- Two-panel axial: CT | PSMA PET, [18F]PSMA-1007 tracer
- slice position z = 61 mm
- PET matrix 200×200, 4.1 mm in-plane voxel size
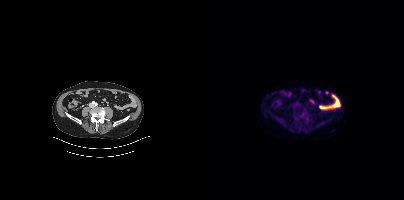
Findings: Coordinates are pixels of the whole 404×200 image, on the PET (right) panel. PSMA-avid tumor lesion bounding box (x0, y0)-(x1, y1): (300, 110)-(305, 116).